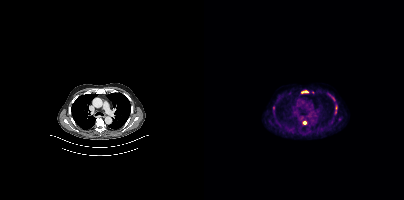
Findings: Coordinates are pixels of the whole 404×200 image, on the PET (right) panel. (showing 2 of 3 foci) PSMA-avid tumor lesion bounding boxes (x1, y1, x2, y2): x1=302 y1=121 x2=306 y2=124 / x1=301 y1=90 x2=308 y2=93.
- Left: CT. Right: PSMA PET, same axial level, 18F tracer
- acquired on Siemens Biograph mCT Flow 20
- slice 296 of 405